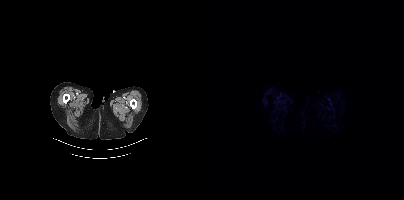
Findings: This slice has no annotated PSMA-avid lesion.
- Left: CT. Right: PSMA PET, same axial level, [18F]PSMA-1007 tracer
- slice 11 of 377
- PET matrix 200×200, 4.1 mm in-plane voxel size